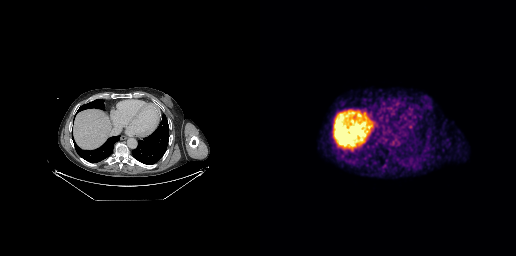
- Two-panel axial: CT | PSMA PET, 68Ga-PSMA tracer
- PET matrix 256×256, 2.7 mm in-plane voxel size
Findings: This slice has no annotated PSMA-avid lesion.